- Two-panel axial: CT | PSMA PET, 18F-PSMA tracer
- acquired on Siemens Biograph mCT Flow 20
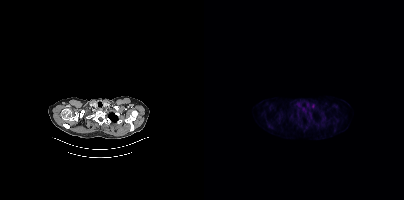
Findings: No PSMA-avid tumor lesions on this slice.